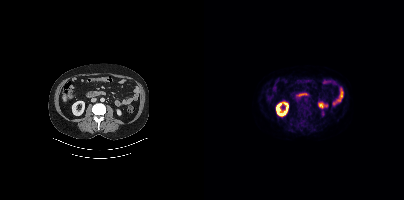
Coordinates are pixels of the whole 404×200 image, on the PET (right) panel. PSMA-avid tumor lesion bounding boxes (x0,y0,x1,y1): [297,110,301,114], [301,106,305,110], [303,113,307,117], [299,122,303,125].
modality: PSMA PET/CT | tracer: 18F | view: axial